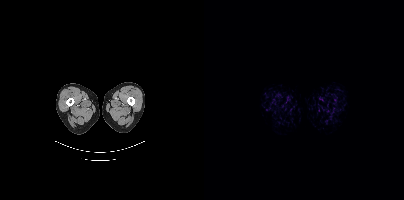
- Paired axial CT (left) and PSMA PET (right), 18F-PSMA tracer
- PET matrix 200×200, 4.1 mm in-plane voxel size
Findings: This slice has no annotated PSMA-avid lesion.